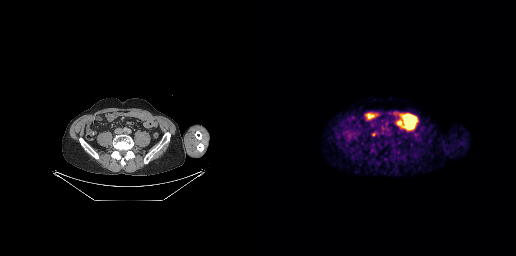
{"modality":"PSMA PET/CT","view":"axial","tracer":"68Ga-PSMA","image_size":[516,256],"boxes_on":"pet_panel","coord_format":"x0,y0,x1,y1","lesion_bboxes":[[372,132,375,136]]}